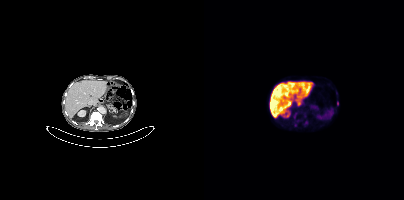
Paired axial CT (left) and PSMA PET (right), 18F-PSMA tracer. Slice position z = -730 mm. PET matrix 200×200, 4.1 mm in-plane voxel size. Coordinates are pixels of the whole 404×200 image, on the PET (right) panel. Small PSMA-avid foci (2 to 4 PET voxels across) near (center x, center y): (306, 122) | (337, 103).